Two-panel axial: CT | PSMA PET, 18F-PSMA tracer. Slice position z = -684 mm.
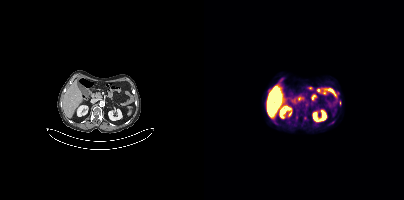
Coordinates are pixels of the whole 404×200 image, on the PET (right) panel. Small PSMA-avid focus (2 to 4 PET voxels across) near (center x, center y): (340, 102).